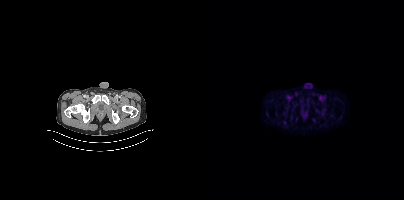
No tumor lesions annotated on this slice. Paired axial CT (left) and PSMA PET (right), 18F-PSMA tracer.